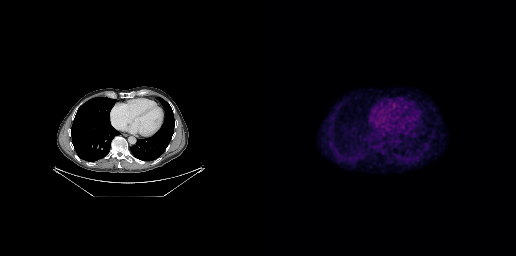
Technique: Left: CT. Right: PSMA PET, same axial level, [18F]PSMA-1007 tracer.
Findings: This slice has no annotated PSMA-avid lesion.